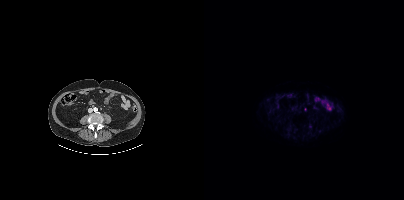
Only PSMA-avid lesion pieces thinner than 2 PET voxels on this slice (not listed).
modality: PSMA PET/CT | tracer: [18F]PSMA-1007 | view: axial